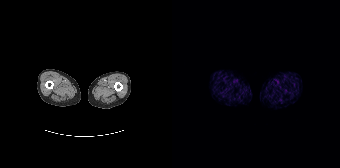
modality: PSMA PET/CT | tracer: 68Ga | view: axial
Negative for PSMA-avid disease on this slice.